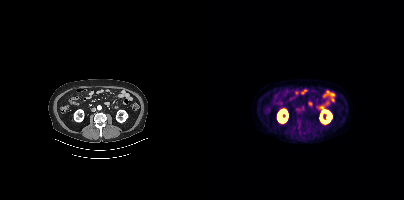
{"modality":"PSMA PET/CT","view":"axial","tracer":"18F-PSMA","image_size":[404,200],"boxes_on":"pet_panel","coord_format":"x0,y0,x1,y1","psma_avid_lesions":false}